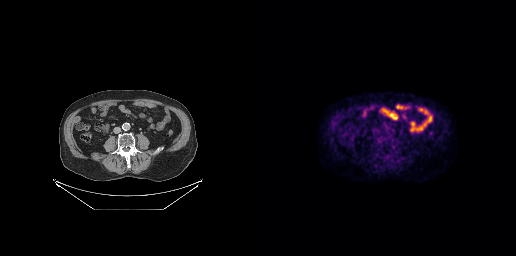
{"modality":"PSMA PET/CT","view":"axial","tracer":"18F-PSMA","image_size":[516,256],"boxes_on":"pet_panel","coord_format":"x0,y0,x1,y1","psma_avid_lesions":false}